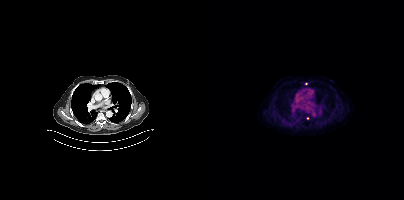
Coordinates are pixels of the whole 404×200 image, on the PET (right) panel. Small PSMA-avid foci (2 to 4 PET voxels across) near (center x, center y): (306, 83) | (307, 117). Paired axial CT (left) and PSMA PET (right), 18F-PSMA tracer. Acquired on Siemens Biograph mCT Flow 20. PET matrix 200×200, 4.1 mm in-plane voxel size.